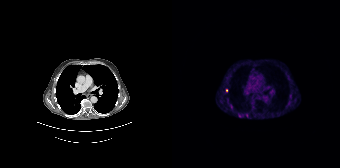
Left: CT. Right: PSMA PET, same axial level, [68Ga]Ga-PSMA-11 tracer. Slice position z = -892 mm. PET matrix 168×168, 4.1 mm in-plane voxel size. Coordinates are pixels of the whole 340×168 image, on the PET (right) panel. (showing 4 of 6 foci) Small PSMA-avid foci (2 to 4 PET voxels across) near (center x, center y): (239, 115) / (246, 114) / (231, 106) / (226, 90).